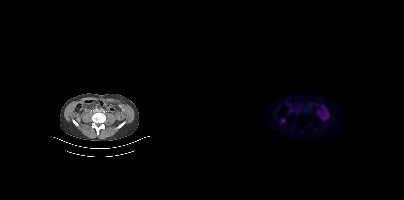
Coordinates are pixels of the whole 404×200 image, on the PET (right) panel. Small PSMA-avid focus (2 to 4 PET voxels across) near (center x, center y): (282, 120).